- Paired axial CT (left) and PSMA PET (right), [18F]PSMA-1007 tracer
- acquired on GE Discovery 690
- any black rectangle over the head is a privacy mask, not anatomy
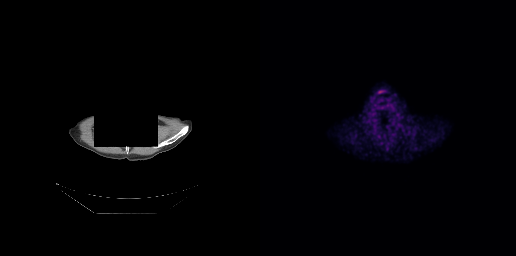
Findings: No tumor lesions annotated on this slice.